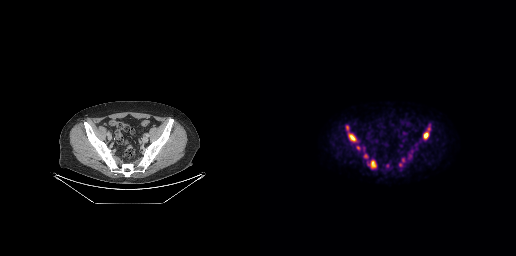
Left: CT. Right: PSMA PET, same axial level, [18F]PSMA-1007 tracer. Acquired on GE Discovery 690. Slice position z = -681 mm.
Coordinates are pixels of the whole 516×256 image, on the PET (right) panel. PSMA-avid tumor lesion bounding boxes (partial; 1 more focus not listed):
| # | x0 | y0 | x1 | y1 |
|---|---|---|---|---|
| 1 | 346 | 126 | 357 | 142 |
| 2 | 423 | 127 | 430 | 139 |
| 3 | 370 | 160 | 376 | 168 |
| 4 | 356 | 146 | 360 | 149 |
Small PSMA-avid foci (2 to 4 PET voxels across) near (center x, center y): (365, 156); (400, 164).